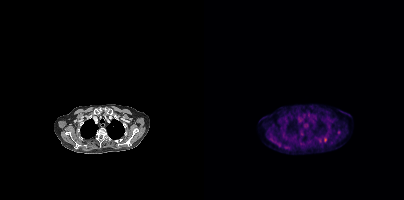
Coordinates are pixels of the whole 404×200 image, on the PET (right) panel. (showing 4 of 5 foci) PSMA-avid tumor lesion bounding box (x0,y0,x1,y1): [324,137,326,142]. Small PSMA-avid foci (2 to 4 PET voxels across) near (center x, center y): (338, 132); (320, 140); (301, 134).